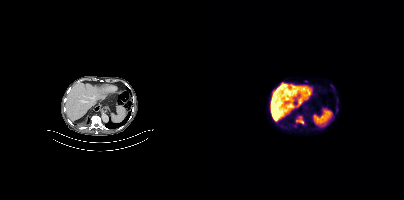
Coordinates are pixels of the whole 404×200 image, on the PET (right) panel. PSMA-avid tumor lesion bounding box (x1, y1, x2, y2): x1=296 y1=116 x2=304 y2=124. Small PSMA-avid focus (2 to 4 PET voxels across) near (center x, center y): (305, 81).